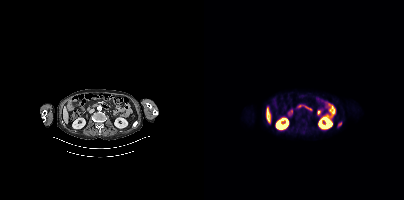
Coordinates are pixels of the whole 404×200 image, on the PET (right) panel. Small PSMA-avid focus (2 to 4 PET voxels across) near (center x, center y): (339, 124).